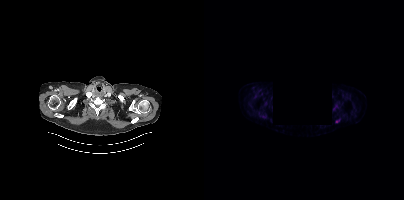
Left: CT. Right: PSMA PET, same axial level, [18F]PSMA-1007 tracer. PET matrix 200×200, 4.1 mm in-plane voxel size. A black rectangle in this scan is a privacy mask, not anatomy.
Coordinates are pixels of the whole 404×200 image, on the PET (right) panel. PSMA-avid tumor lesion bounding boxes (partial; 1 more focus not listed):
| # | x0 | y0 | x1 | y1 |
|---|---|---|---|---|
| 1 | 335 | 120 | 339 | 122 |
| 2 | 262 | 116 | 266 | 118 |